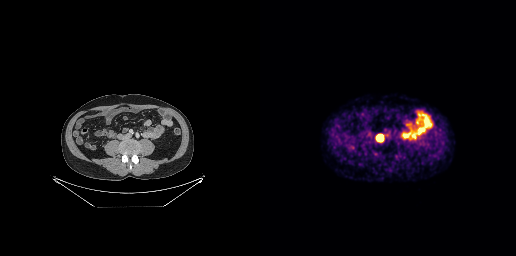
{"modality":"PSMA PET/CT","view":"axial","tracer":"[68Ga]Ga-PSMA-11","image_size":[516,256],"boxes_on":"pet_panel","coord_format":"x0,y0,x1,y1","lesion_bboxes":[[376,134,384,142]]}